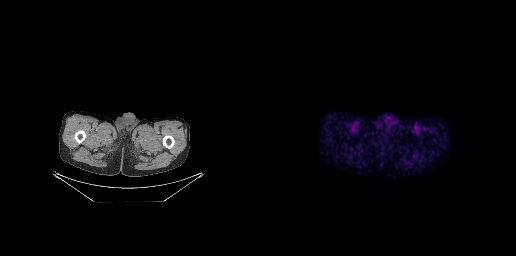
Findings: This slice has no annotated PSMA-avid lesion.
Technique: Left: CT. Right: PSMA PET, same axial level, 68Ga-PSMA tracer. PET matrix 256×256, 2.7 mm in-plane voxel size.